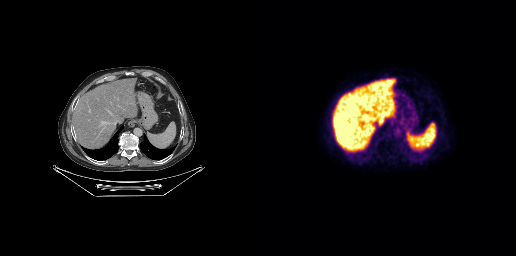
{"image_size":[516,256],"boxes_on":"pet_panel","coord_format":"x0,y0,x1,y1","psma_avid_lesions":false,"modality":"PSMA PET/CT","view":"axial","tracer":"18F"}